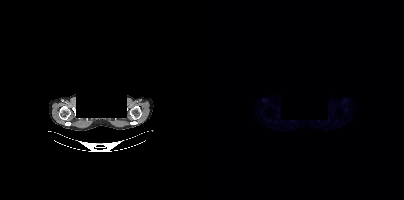
modality: PSMA PET/CT | tracer: [18F]PSMA-1007 | view: axial | PET matrix: 200×200 | de-identification: face masked with black rectangle
This slice has no annotated PSMA-avid lesion.